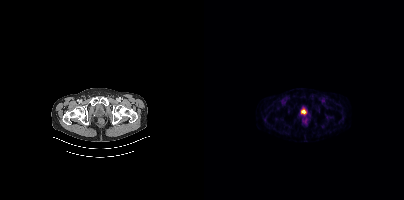
No tumor lesions annotated on this slice.
modality: PSMA PET/CT | tracer: [68Ga]Ga-PSMA-11 | view: axial